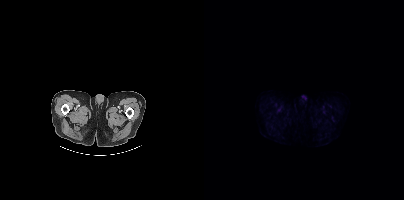
Left: CT. Right: PSMA PET, same axial level, [18F]PSMA-1007 tracer. Slice position z = -1655 mm. No tumor lesions annotated on this slice.